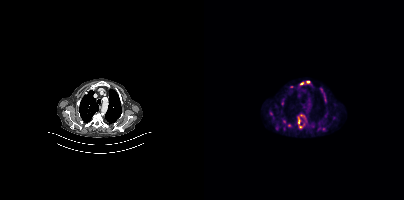
{"image_size":[404,200],"boxes_on":"pet_panel","coord_format":"x0,y0,x1,y1","partial":true,"lesion_bboxes":[[297,114,306,128],[321,89,326,102],[306,80,310,83],[300,82,304,85]],"small_foci_centers":[[313,126],[323,128],[291,86],[289,125],[276,128]],"modality":"PSMA PET/CT","view":"axial","tracer":"18F"}